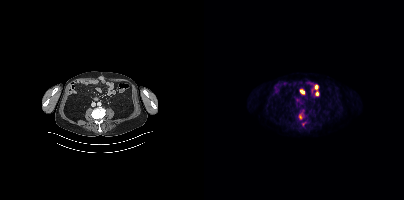
Coordinates are pixels of the whole 404×200 image, on the PET (right) panel. (showing 1 of 2 foci) Small PSMA-avid focus (2 to 4 PET voxels across) near (center x, center y): (300, 117).